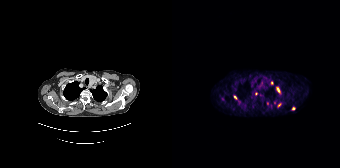
Coordinates are pixels of the whole 340×168 image, on the PET (right) panel. PSMA-avid tumor lesion bounding box (x1, y1, x2, y2): x1=277 y1=88 x2=279 y2=92. Small PSMA-avid foci (2 to 4 PET voxels across) near (center x, center y): (293, 108); (235, 97); (279, 105); (256, 94); (267, 103); (271, 82).